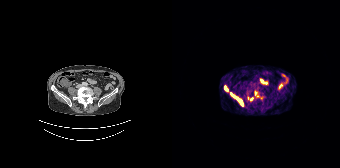
Coordinates are pixels of the whole 340×168 image, on the PET (right) panel. PSMA-avid tumor lesion bounding boxes (partial; 1 more focus not listed):
| # | x0 | y0 | x1 | y1 |
|---|---|---|---|---|
| 1 | 235 | 97 | 242 | 102 |
| 2 | 224 | 86 | 227 | 90 |
Small PSMA-avid focus (2 to 4 PET voxels across) near (center x, center y): (231, 94).
Paired axial CT (left) and PSMA PET (right), 68Ga-PSMA tracer. Acquired on Siemens Biograph 64-4R TruePoint. Slice 83 of 195. PET matrix 168×168, 4.1 mm in-plane voxel size.